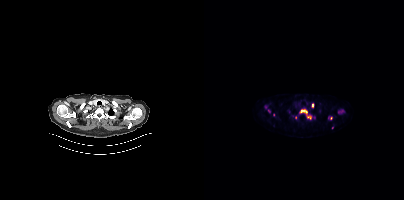
{"modality":"PSMA PET/CT","view":"axial","tracer":"18F","image_size":[404,200],"boxes_on":"pet_panel","coord_format":"x0,y0,x1,y1","partial":true,"lesion_bboxes":[[300,109,307,114]],"small_foci_centers":[[308,117],[269,110],[312,105]]}